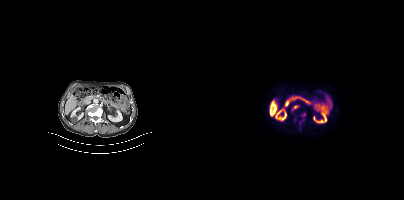
Coordinates are pixels of the whole 404×200 image, on the PET (right) panel. PSMA-avid tumor lesion bounding box (x0, y0)-(x1, y1): (292, 105)-(298, 110). Small PSMA-avid foci (2 to 4 PET voxels across) near (center x, center y): (304, 114) | (300, 122).